Paired axial CT (left) and PSMA PET (right), [18F]PSMA-1007 tracer. PET matrix 200×200, 4.1 mm in-plane voxel size.
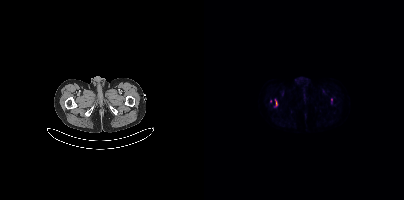
Coordinates are pixels of the whole 404×200 image, on the PET (right) panel. (showing 1 of 3 foci) PSMA-avid tumor lesion bounding box (x0,y0,x1,y1): [275,99,277,105].